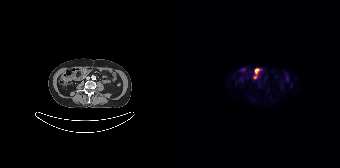
{"modality":"PSMA PET/CT","view":"axial","tracer":"[18F]PSMA-1007","image_size":[340,168],"boxes_on":"pet_panel","coord_format":"x0,y0,x1,y1","psma_avid_lesions":false}